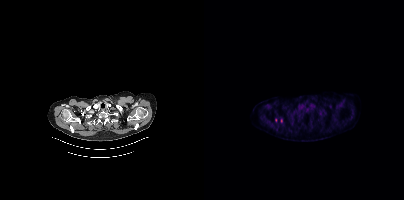
{"modality":"PSMA PET/CT","view":"axial","tracer":"18F","image_size":[404,200],"boxes_on":"pet_panel","coord_format":"x0,y0,x1,y1","partial":true,"lesion_bboxes":[],"small_foci_centers":[[281,120]]}